Two-panel axial: CT | PSMA PET, [68Ga]Ga-PSMA-11 tracer. Acquired on GE Discovery 690. Slice position z = -698 mm. PET matrix 256×256, 2.7 mm in-plane voxel size.
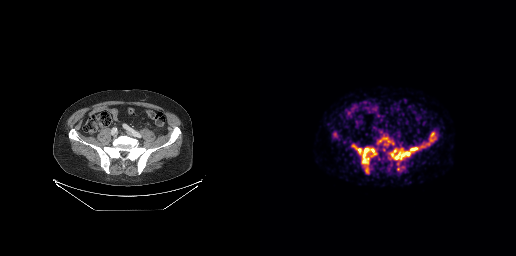
Coordinates are pixels of the whole 516×256 image, on the PET (right) panel. (showing 6 of 9 foci) PSMA-avid tumor lesion bounding boxes (x0,y0,x1,y1): [390,147,418,159], [362,148,376,163], [356,148,361,153]. Small PSMA-avid foci (2 to 4 PET voxels across) near (center x, center y): (431, 134), (366, 170), (388, 140).